- Left: CT. Right: PSMA PET, same axial level, 18F tracer
- slice 71 of 466
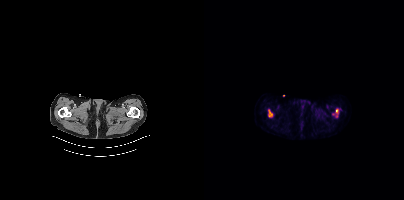
Findings: Coordinates are pixels of the whole 404×200 image, on the PET (right) panel. (showing 2 of 3 foci) PSMA-avid tumor lesion bounding boxes (x0, y0)-(x1, y1): (268, 109)-(272, 117) / (336, 109)-(338, 116).